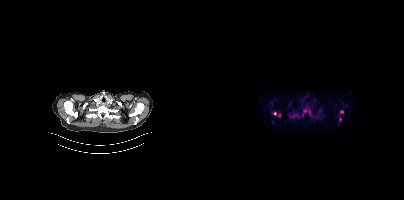
{"modality":"PSMA PET/CT","view":"axial","tracer":"18F","image_size":[404,200],"boxes_on":"pet_panel","coord_format":"x0,y0,x1,y1","partial":true,"lesion_bboxes":[[288,114,292,118],[340,110,343,114]],"small_foci_centers":[[304,110],[275,113],[279,115],[309,112],[319,110],[302,114]]}